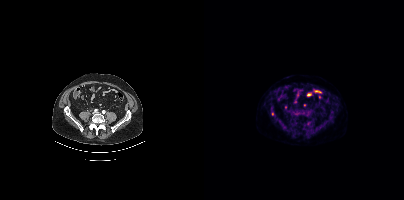
{"modality":"PSMA PET/CT","view":"axial","tracer":"18F","image_size":[404,200],"boxes_on":"pet_panel","coord_format":"x0,y0,x1,y1","lesion_bboxes":[],"small_foci_centers":[[272,114]]}